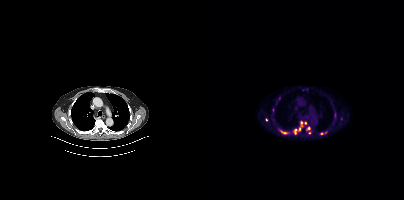
modality: PSMA PET/CT | tracer: 18F-PSMA | view: axial
Coordinates are pixels of the whole 404×200 image, on the PET (right) panel. (showing 2 of 8 foci) PSMA-avid tumor lesion bounding box (x0, y0)-(x1, y1): (280, 130)-(287, 134). Small PSMA-avid focus (2 to 4 PET voxels across) near (center x, center y): (266, 119).